Paired axial CT (left) and PSMA PET (right), 18F tracer. PET matrix 200×200, 4.1 mm in-plane voxel size.
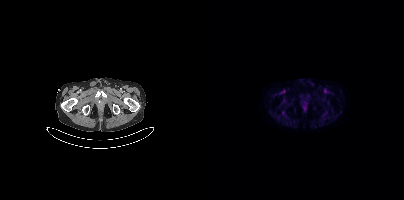
This slice has no annotated PSMA-avid lesion.